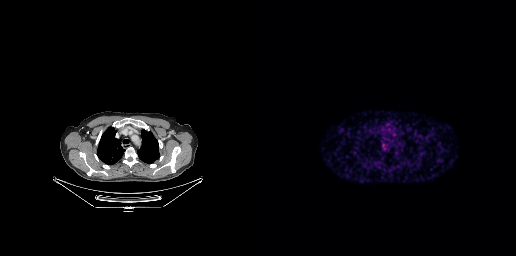
This slice has no annotated PSMA-avid lesion.